Left: CT. Right: PSMA PET, same axial level, 18F-PSMA tracer. PET matrix 200×200, 4.1 mm in-plane voxel size.
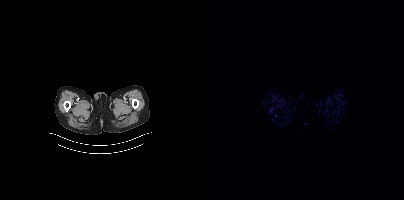
No PSMA-avid tumor lesions on this slice.